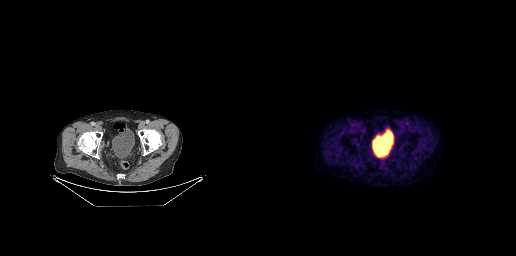
{"modality":"PSMA PET/CT","view":"axial","tracer":"18F-PSMA","image_size":[516,256],"boxes_on":"pet_panel","coord_format":"x0,y0,x1,y1","psma_avid_lesions":false}